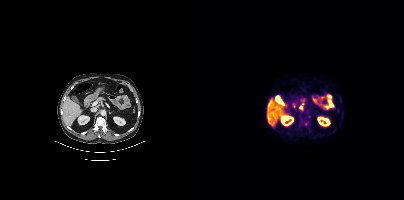
{"modality":"PSMA PET/CT","view":"axial","tracer":"18F-PSMA","image_size":[404,200],"boxes_on":"pet_panel","coord_format":"x0,y0,x1,y1","lesion_bboxes":[],"small_foci_centers":[[301,107]]}